Technique: Paired axial CT (left) and PSMA PET (right), [68Ga]Ga-PSMA-11 tracer.
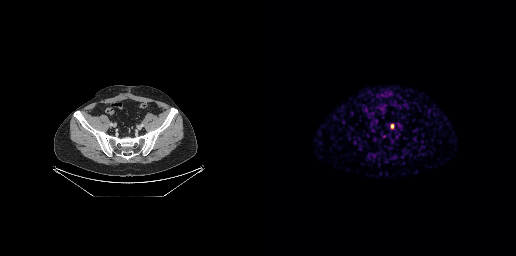
Findings: Coordinates are pixels of the whole 516×256 image, on the PET (right) panel. PSMA-avid tumor lesion bounding box (x0, y0)-(x1, y1): (391, 124)-(393, 128).